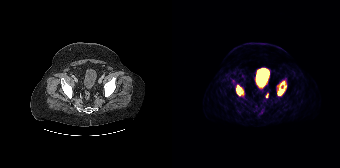
Coordinates are pixels of the whole 340×168 image, on the PET (right) panel. PSMA-avid tumor lesion bounding boxes:
| # | x0 | y0 | x1 | y1 |
|---|---|---|---|---|
| 1 | 236 | 84 | 244 | 95 |
| 2 | 277 | 81 | 286 | 95 |
Small PSMA-avid focus (2 to 4 PET voxels across) near (center x, center y): (266, 96).
Left: CT. Right: PSMA PET, same axial level, 68Ga tracer.